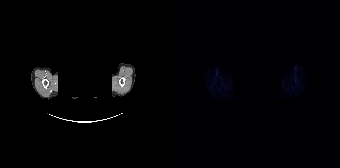
De-identified by setting a box covering the face to black before release.
Only PSMA-avid lesion pieces thinner than 2 PET voxels on this slice (not listed).